Technique: Left: CT. Right: PSMA PET, same axial level, [18F]PSMA-1007 tracer. acquired on Siemens Biograph mCT Flow 20. PET matrix 200×200, 4.1 mm in-plane voxel size.
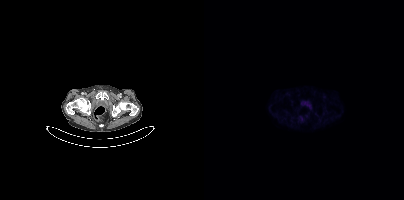
Findings: This slice has no annotated PSMA-avid lesion.